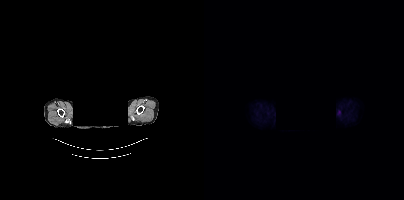
An anonymization step blacked out a rectangle over the head in this scan. Paired axial CT (left) and PSMA PET (right), [18F]PSMA-1007 tracer. Slice position z = -932 mm. PET matrix 200×200, 4.1 mm in-plane voxel size. No PSMA-avid tumor lesions on this slice.